- Paired axial CT (left) and PSMA PET (right), [18F]PSMA-1007 tracer
- acquired on Siemens Biograph mCT Flow 20
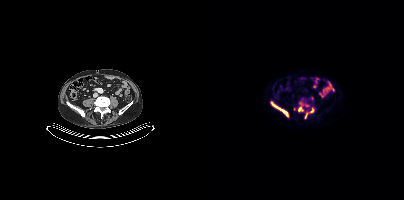
Findings: Coordinates are pixels of the whole 404×200 image, on the PET (right) panel. (showing 5 of 6 foci) PSMA-avid tumor lesion bounding boxes (x1, y1, x2, y2): x1=271 y1=102 x2=287 y2=116; x1=305 y1=108 x2=313 y2=118; x1=298 y1=107 x2=303 y2=111. Small PSMA-avid foci (2 to 4 PET voxels across) near (center x, center y): (300, 102); (306, 105).